modality: PSMA PET/CT | tracer: 68Ga | view: axial | PET matrix: 200×200
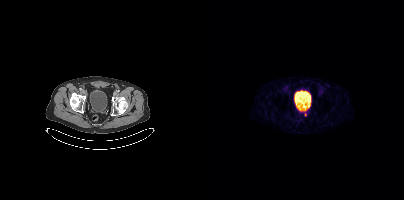
Only PSMA-avid lesion pieces thinner than 2 PET voxels on this slice (not listed).